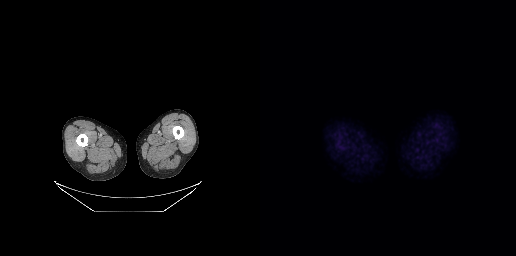
- Left: CT. Right: PSMA PET, same axial level, 18F tracer
Findings: No PSMA-avid tumor lesions on this slice.